Technique: Left: CT. Right: PSMA PET, same axial level, [18F]PSMA-1007 tracer. acquired on GE Discovery 690. PET matrix 256×256, 2.7 mm in-plane voxel size.
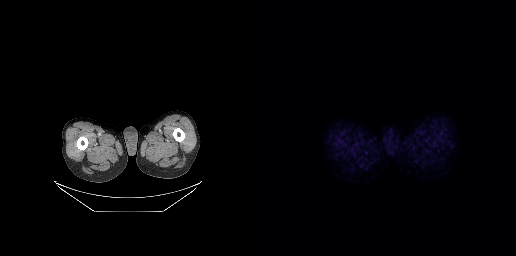
Findings: No tumor lesions annotated on this slice.